Two-panel axial: CT | PSMA PET, [68Ga]Ga-PSMA-11 tracer. Slice 286 of 393. PET matrix 200×200, 4.1 mm in-plane voxel size.
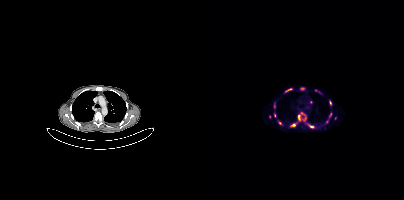
Coordinates are pixels of the whole 404×200 image, on the PET (right) panel. (showing 12 of 15 foci) PSMA-avid tumor lesion bounding boxes (x0,y0,x1,y1): [285,88,292,92]; [301,112,305,116]; [298,115,300,119]; [274,103,275,107]; [329,113,331,117]. Small PSMA-avid foci (2 to 4 PET voxels across) near (center x, center y): (330, 102); (293, 125); (275, 114); (327, 121); (280, 123); (311, 126); (311, 102).